- Left: CT. Right: PSMA PET, same axial level, 18F tracer
- slice 324 of 403
- PET matrix 200×200, 4.1 mm in-plane voxel size
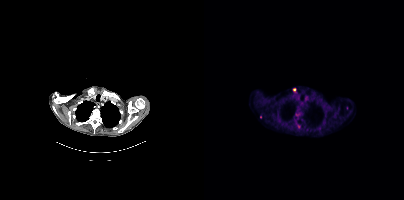
Findings: Coordinates are pixels of the whole 404×200 image, on the PET (right) panel. (showing 4 of 5 foci) Small PSMA-avid foci (2 to 4 PET voxels across) near (center x, center y): (294, 89); (260, 117); (298, 126); (296, 114).